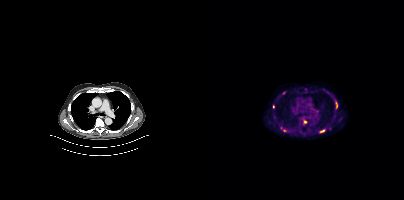
Coordinates are pixels of the whole 404×200 image, on the PET (right) panel. (showing 5 of 7 foci) PSMA-avid tumor lesion bounding boxes (x0,y0,x1,y1): [320,129,324,132]; [336,102,337,107]. Small PSMA-avid foci (2 to 4 PET voxels across) near (center x, center y): (305, 121); (273, 106); (284, 130). Paired axial CT (left) and PSMA PET (right), 18F tracer. Acquired on Siemens Biograph mCT Flow 20.